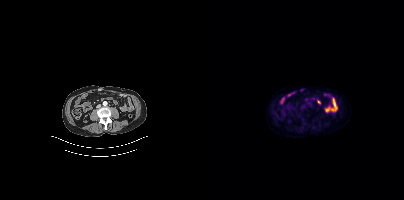
{"modality":"PSMA PET/CT","view":"axial","tracer":"[18F]PSMA-1007","image_size":[404,200],"boxes_on":"pet_panel","coord_format":"x0,y0,x1,y1","psma_avid_lesions":false}